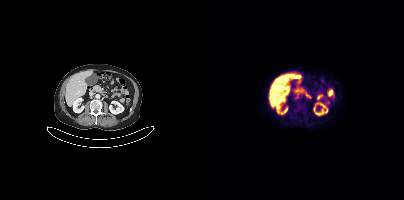
No tumor lesions annotated on this slice.